Two-panel axial: CT | PSMA PET, [18F]PSMA-1007 tracer. Acquired on Siemens Biograph mCT Flow 20.
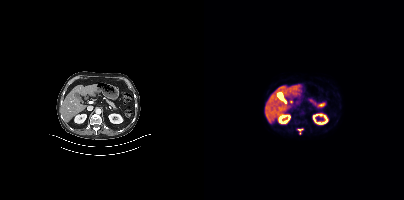
Coordinates are pixels of the whole 404×200 image, on the PET (right) panel. PSMA-avid tumor lesion bounding boxes:
| # | x0 | y0 | x1 | y1 |
|---|---|---|---|---|
| 1 | 298 | 129 | 303 | 134 |